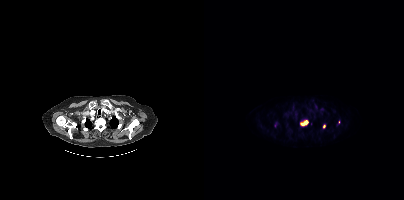
Coordinates are pixels of the whole 404×200 image, on the PET (right) panel. PSMA-avid tumor lesion bounding boxes (partial; 2 more foci not listed):
| # | x0 | y0 | x1 | y1 |
|---|---|---|---|---|
| 1 | 300 | 118 | 308 | 126 |
Small PSMA-avid focus (2 to 4 PET voxels across) near (center x, center y): (324, 126).
Two-panel axial: CT | PSMA PET, [18F]PSMA-1007 tracer. Acquired on Siemens Biograph mCT Flow 20. Slice 329 of 389. PET matrix 200×200, 4.1 mm in-plane voxel size.